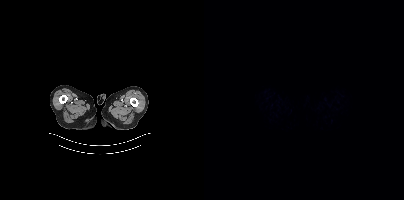
{"image_size":[404,200],"boxes_on":"pet_panel","coord_format":"x0,y0,x1,y1","psma_avid_lesions":false,"modality":"PSMA PET/CT","view":"axial","tracer":"[18F]PSMA-1007"}